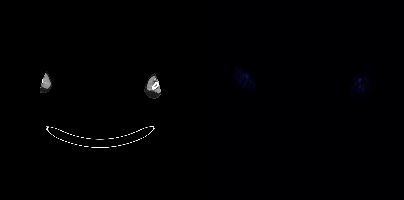
- Paired axial CT (left) and PSMA PET (right), [18F]PSMA-1007 tracer
- slice position z = -841 mm
- the face region was removed for patient privacy by blanking a rectangle over the head
Findings: No PSMA-avid tumor lesions on this slice.